Technique: Left: CT. Right: PSMA PET, same axial level, 18F-PSMA tracer. slice 221 of 367.
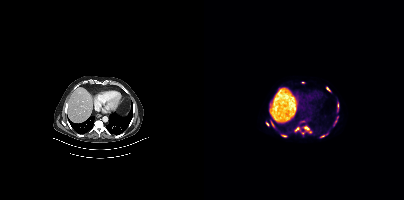
Findings: Coordinates are pixels of the whole 404×200 image, on the PET (right) panel. (showing 6 of 10 foci) PSMA-avid tumor lesion bounding boxes (x0, y0)-(x1, y1): (304, 126)-(309, 129) / (282, 135)-(286, 136). Small PSMA-avid foci (2 to 4 PET voxels across) near (center x, center y): (296, 128) / (322, 136) / (328, 88) / (267, 124).